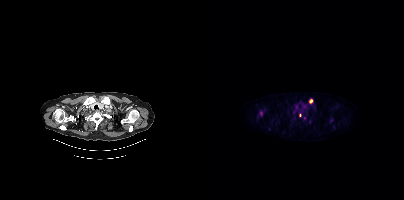
{"modality":"PSMA PET/CT","view":"axial","tracer":"18F-PSMA","image_size":[404,200],"boxes_on":"pet_panel","coord_format":"x0,y0,x1,y1","partial":true,"lesion_bboxes":[[309,99,312,103]],"small_foci_centers":[[300,115],[260,112],[309,122],[331,120]]}